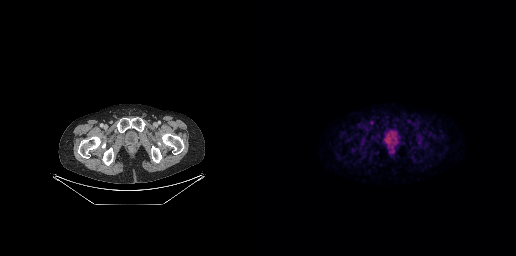
Negative for PSMA-avid disease on this slice.